- Left: CT. Right: PSMA PET, same axial level, 18F tracer
- PET matrix 200×200, 4.1 mm in-plane voxel size
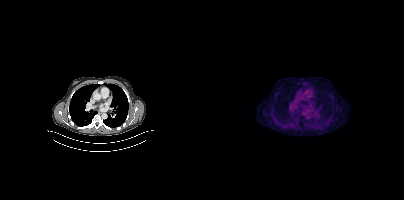
Findings: This slice has no annotated PSMA-avid lesion.